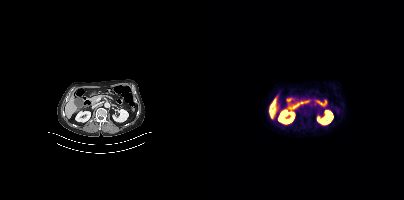
Two-panel axial: CT | PSMA PET, 18F tracer. Acquired on Siemens Biograph mCT Flow 20. Negative for PSMA-avid disease on this slice.